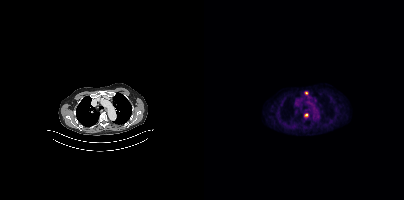
Coordinates are pixels of the whole 404×200 image, on the PET (right) panel. PSMA-avid tumor lesion bounding box (x0, y0)-(x1, y1): (304, 113)-(308, 116). Small PSMA-avid focus (2 to 4 PET voxels across) near (center x, center y): (306, 92). Two-panel axial: CT | PSMA PET, 18F-PSMA tracer. Slice position z = -447 mm.